The head region is masked for de-identification. Paired axial CT (left) and PSMA PET (right), 18F-PSMA tracer. Acquired on Siemens Biograph mCT Flow 20. Slice position z = -890 mm.
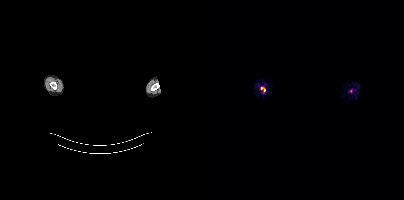
This slice has no annotated PSMA-avid lesion.